Two-panel axial: CT | PSMA PET, 18F-PSMA tracer. Acquired on Siemens Biograph mCT Flow 20. Slice position z = -896 mm. PET matrix 200×200, 4.1 mm in-plane voxel size.
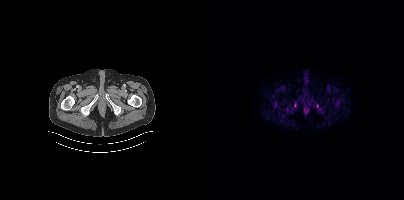
No tumor lesions annotated on this slice.